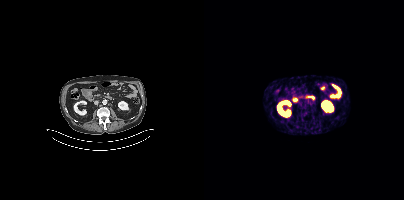
Findings: No tumor lesions annotated on this slice.
Technique: Left: CT. Right: PSMA PET, same axial level, [68Ga]Ga-PSMA-11 tracer. PET matrix 200×200, 4.1 mm in-plane voxel size.